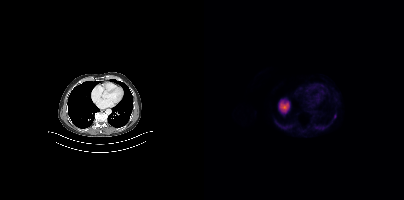
Findings: Coordinates are pixels of the whole 404×200 image, on the PET (right) panel. Small PSMA-avid focus (2 to 4 PET voxels across) near (center x, center y): (335, 116).
Technique: Paired axial CT (left) and PSMA PET (right), 18F tracer. slice position z = -1086 mm. PET matrix 200×200, 4.1 mm in-plane voxel size.